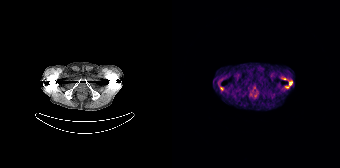
Coordinates are pixels of the whole 340×168 image, on the PET (right) panel. PSMA-avid tumor lesion bounding boxes:
| # | x0 | y0 | x1 | y1 |
|---|---|---|---|---|
| 1 | 285 | 80 | 292 | 88 |
Small PSMA-avid foci (2 to 4 PET voxels across) near (center x, center y): (221, 88); (284, 78).
Left: CT. Right: PSMA PET, same axial level, [68Ga]Ga-PSMA-11 tracer. PET matrix 168×168, 4.1 mm in-plane voxel size.